modality: PSMA PET/CT | tracer: 18F | view: axial
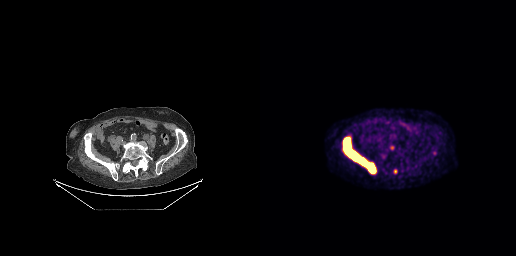
Coordinates are pixels of the whole 516×256 image, on the PET (right) panel. (showing 3 of 4 foci) PSMA-avid tumor lesion bounding box (x0, y0)-(x1, y1): (343, 136)-(376, 173). Small PSMA-avid foci (2 to 4 PET voxels across) near (center x, center y): (395, 171); (434, 152).